modality: PSMA PET/CT | tracer: 18F | view: axial | PET matrix: 200×200
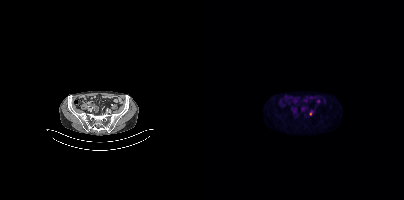
Coordinates are pixels of the whole 404×200 image, on the PET (right) panel. Small PSMA-avid focus (2 to 4 PET voxels across) near (center x, center y): (310, 113).